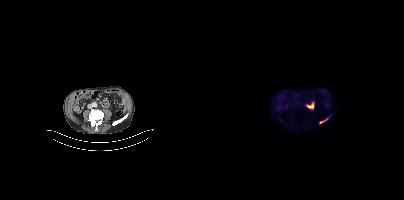
Coordinates are pixels of the whole 404×200 image, on the PET (right) panel. PSMA-avid tumor lesion bounding box (x0,y0,x1,y1): [319,117,328,124].